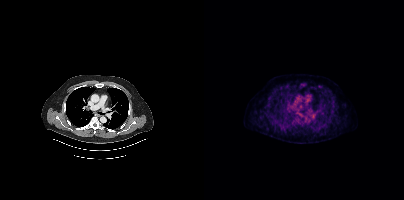
No tumor lesions annotated on this slice.